Paired axial CT (left) and PSMA PET (right), 68Ga-PSMA tracer. Acquired on GE Discovery 690. Slice position z = -420 mm. PET matrix 256×256, 2.7 mm in-plane voxel size.
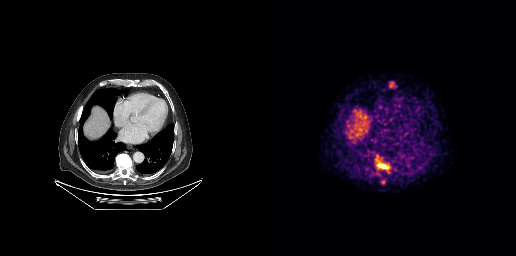
Coordinates are pixels of the whole 516×256 image, on the PET (right) panel. PSMA-avid tumor lesion bounding boxes (partial; 3 more foci not listed):
| # | x0 | y0 | x1 | y1 |
|---|---|---|---|---|
| 1 | 375 | 155 | 390 | 170 |
Small PSMA-avid focus (2 to 4 PET voxels across) near (center x, center y): (383, 182).